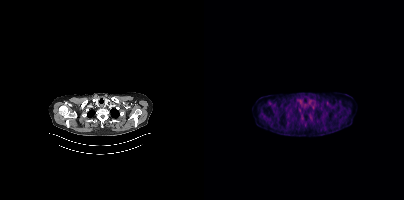
Findings: Negative for PSMA-avid disease on this slice.
- Two-panel axial: CT | PSMA PET, [18F]PSMA-1007 tracer
- PET matrix 200×200, 4.1 mm in-plane voxel size